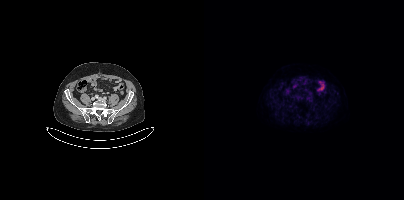
Findings: No tumor lesions annotated on this slice.
Technique: Left: CT. Right: PSMA PET, same axial level, 18F tracer. slice 146 of 433.